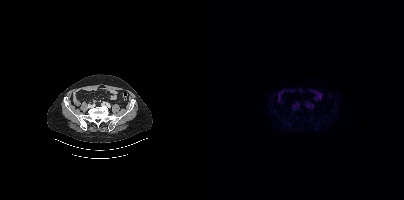
No tumor lesions annotated on this slice.